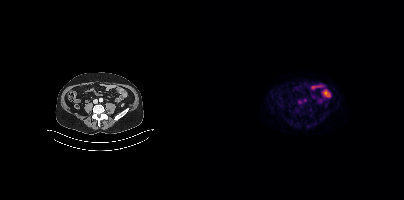
Left: CT. Right: PSMA PET, same axial level, [18F]PSMA-1007 tracer. Acquired on Siemens Biograph mCT Flow 20. Slice 131 of 393. PET matrix 200×200, 4.1 mm in-plane voxel size. No tumor lesions annotated on this slice.